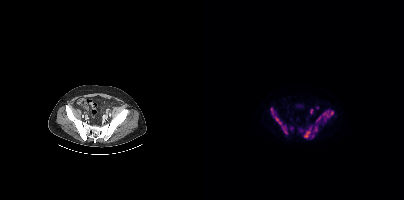
Coordinates are pixels of the whole 404×200 image, on the PET (right) panel. (showing 6 of 9 foci) PSMA-avid tumor lesion bounding boxes (x0,y0,x1,y1): [316,110,333,121]; [304,131,309,138]; [275,117,281,124]; [283,129,286,133]. Small PSMA-avid foci (2 to 4 PET voxels across) near (center x, center y): (271, 109); (315, 130).